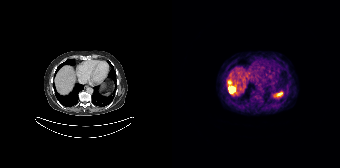
Left: CT. Right: PSMA PET, same axial level, 68Ga tracer. Coordinates are pixels of the whole 340×168 image, on the PET (right) panel. PSMA-avid tumor lesion bounding box (x0,y0,x1,y1): [228,86,235,93]. Small PSMA-avid focus (2 to 4 PET voxels across) near (center x, center y): (229, 82).